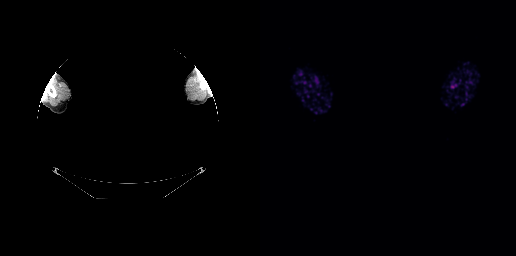
Negative for PSMA-avid disease on this slice.
The face region was removed for patient privacy by blanking a rectangle over the head.